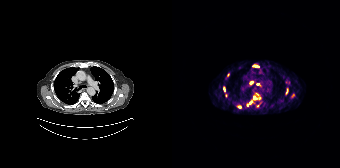
Coordinates are pixels of the whole 340×168 image, on the PET (right) panel. (showing 9 of 13 foci) PSMA-avid tumor lesion bounding box (x0, y0)-(x1, y1): (223, 87)-(225, 91). Small PSMA-avid foci (2 to 4 PET voxels across) near (center x, center y): (257, 105) / (228, 74) / (251, 82) / (258, 83) / (257, 66) / (254, 98) / (239, 106) / (250, 102).